modality: PSMA PET/CT | tracer: [18F]PSMA-1007 | view: axial
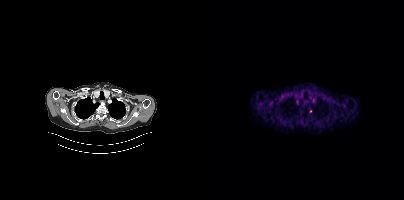
Coordinates are pixels of the whole 404×200 image, on the PET (right) panel. Small PSMA-avid focus (2 to 4 PET voxels across) near (center x, center y): (310, 111).